modality: PSMA PET/CT | tracer: [18F]PSMA-1007 | view: axial
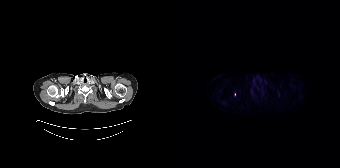
Coordinates are pixels of the whole 340×168 image, on the PET (right) panel. Small PSMA-avid focus (2 to 4 PET voxels across) near (center x, center y): (234, 94).